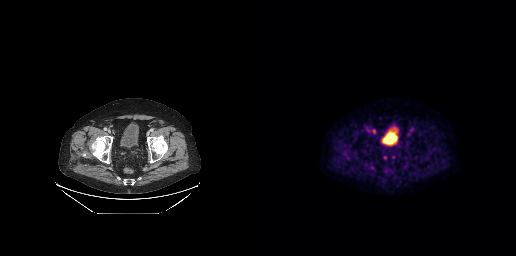
Coordinates are pixels of the whole 516×256 image, on the PET (right) panel. PSMA-avid tumor lesion bounding box (x1, y1, x2, y2): x1=371 y1=129 x2=376 y2=134. Small PSMA-avid focus (2 to 4 PET voxels across) near (center x, center y): (384, 157).